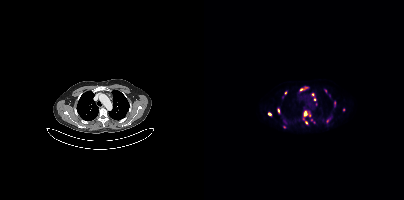
Paired axial CT (left) and PSMA PET (right), [18F]PSMA-1007 tracer. Acquired on Siemens Biograph mCT Flow 20. Slice 311 of 407.
Coordinates are pixels of the whole 404×200 image, on the PET (right) panel. PSMA-avid tumor lesion bounding boxes (partial; 4 more foci not listed):
| # | x0 | y0 | x1 | y1 |
|---|---|---|---|---|
| 1 | 300 | 86 | 307 | 90 |
| 2 | 304 | 112 | 307 | 116 |
| 3 | 277 | 108 | 279 | 113 |
| 4 | 334 | 101 | 335 | 106 |
Small PSMA-avid foci (2 to 4 PET voxels across) near (center x, center y): (269, 114); (313, 94); (325, 90); (285, 92); (309, 115); (306, 122); (314, 99); (343, 109); (327, 121); (284, 126).